- Two-panel axial: CT | PSMA PET, 18F tracer
- PET matrix 200×200, 4.1 mm in-plane voxel size
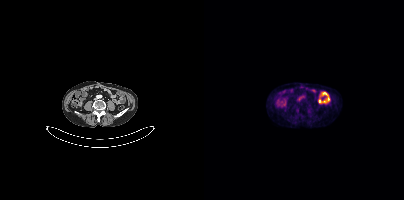
Findings: No PSMA-avid tumor lesions on this slice.